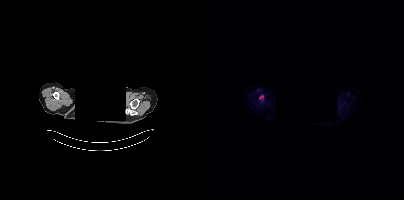
Findings: Coordinates are pixels of the whole 404×200 image, on the PET (right) panel. Small PSMA-avid focus (2 to 4 PET voxels across) near (center x, center y): (261, 96).
Technique: Paired axial CT (left) and PSMA PET (right), 18F-PSMA tracer. slice position z = -892 mm.
Note: An anonymization step blacked out a rectangle over the head in this scan.